Left: CT. Right: PSMA PET, same axial level, 68Ga tracer. Acquired on Siemens Biograph 64-4R TruePoint.
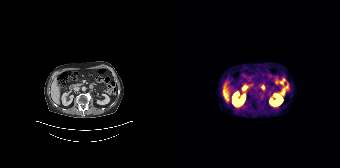
This slice has no annotated PSMA-avid lesion.